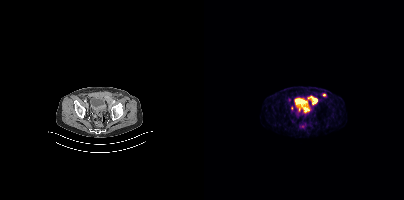
- Left: CT. Right: PSMA PET, same axial level, [68Ga]Ga-PSMA-11 tracer
Findings: Coordinates are pixels of the whole 404×200 image, on the PET (right) panel. PSMA-avid tumor lesion bounding boxes (x0, y0)-(x1, y1): (312, 99)-(316, 104) / (306, 107)-(309, 111). Small PSMA-avid foci (2 to 4 PET voxels across) near (center x, center y): (299, 110) / (324, 94) / (311, 96) / (291, 108) / (304, 111).